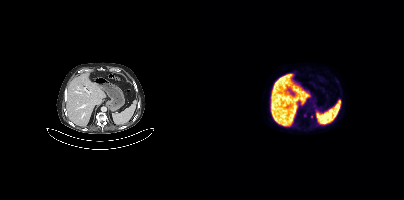
Technique: Left: CT. Right: PSMA PET, same axial level, [18F]PSMA-1007 tracer. acquired on Siemens Biograph mCT Flow 20. slice position z = 238 mm. PET matrix 200×200, 4.1 mm in-plane voxel size.
Findings: Only PSMA-avid lesion pieces thinner than 2 PET voxels on this slice (not listed).